modality: PSMA PET/CT | tracer: 18F-PSMA | view: axial | PET matrix: 200×200
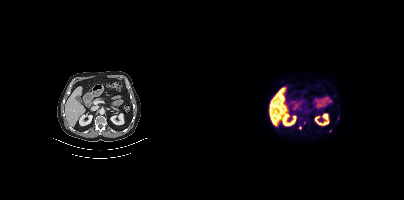
Coordinates are pixels of the whole 404×200 image, on the PET (right) panel. (showing 2 of 3 foci) Small PSMA-avid foci (2 to 4 PET voxels across) near (center x, center y): (300, 127); (338, 118).